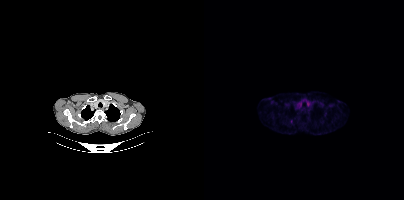
Coordinates are pixels of the whole 404×200 image, on the PET (right) panel. Small PSMA-avid focus (2 to 4 PET voxels across) near (center x, center y): (291, 121).